- Left: CT. Right: PSMA PET, same axial level, [18F]PSMA-1007 tracer
- acquired on Siemens Biograph mCT Flow 20
- privacy masking over the head, with the pixels inside a rectangle set to black
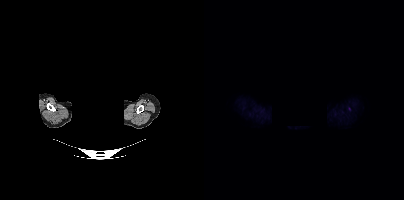
Findings: Coordinates are pixels of the whole 404×200 image, on the PET (right) panel. Small PSMA-avid focus (2 to 4 PET voxels across) near (center x, center y): (349, 108).